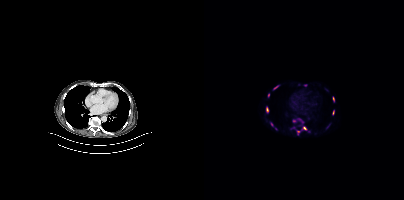
Technique: Paired axial CT (left) and PSMA PET (right), 18F tracer.
Findings: Coordinates are pixels of the whole 404×200 image, on the PET (right) panel. (showing 6 of 10 foci) PSMA-avid tumor lesion bounding boxes (x0,y0,x1,y1): [297,126,306,134] [266,107,268,112] [332,110,334,114] [333,97,334,101] [273,86,277,89]. Small PSMA-avid focus (2 to 4 PET voxels across) near (center x, center y): (268, 95).